- Two-panel axial: CT | PSMA PET, 18F tracer
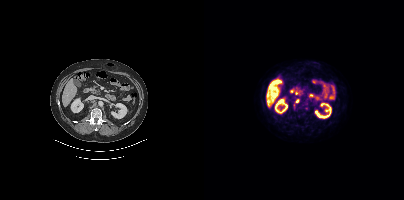
Findings: Coordinates are pixels of the whole 404×200 image, on the PET (right) panel. (showing 2 of 3 foci) Small PSMA-avid foci (2 to 4 PET voxels across) near (center x, center y): (297, 100); (307, 108).